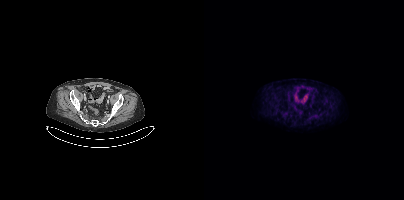
- Left: CT. Right: PSMA PET, same axial level, 18F tracer
- acquired on Siemens Biograph mCT Flow 20
Findings: No PSMA-avid tumor lesions on this slice.